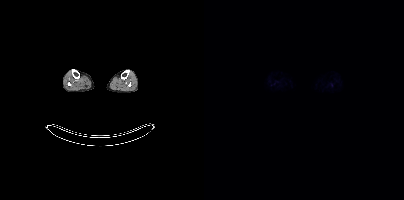
modality: PSMA PET/CT | tracer: 18F | view: axial
No PSMA-avid tumor lesions on this slice.